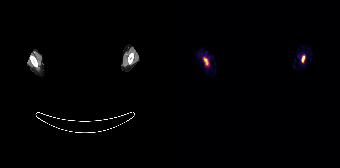
Two-panel axial: CT | PSMA PET, 68Ga tracer. Slice 159 of 165. Any black rectangle over the head is a privacy mask, not anatomy.
Coordinates are pixels of the whole 340×168 image, on the PET (right) panel. PSMA-avid tumor lesion bounding boxes:
| # | x0 | y0 | x1 | y1 |
|---|---|---|---|---|
| 1 | 203 | 57 | 208 | 65 |
| 2 | 301 | 55 | 305 | 62 |